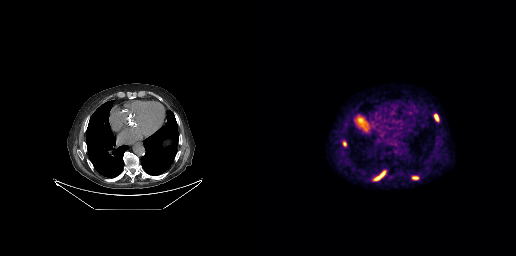
modality: PSMA PET/CT | tracer: 18F | view: axial | PET matrix: 256×256
Coordinates are pixels of the whole 516×256 image, on the PET (right) panel. PSMA-avid tumor lesion bounding boxes (x0, y0)-(x1, y1): (373, 170)-(386, 180); (434, 114)-(439, 121); (412, 176)-(418, 179); (343, 141)-(346, 146).